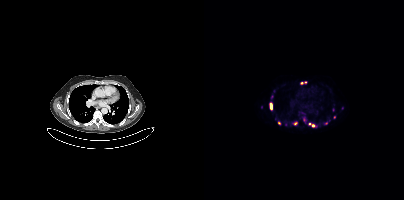
Coordinates are pixels of the whole 404×200 image, on the PET (right) panel. PSMA-avid tumor lesion bounding boxes (partial; 3 more foci not listed):
| # | x0 | y0 | x1 | y1 |
|---|---|---|---|---|
| 1 | 270 | 102 | 272 | 109 |
| 2 | 309 | 123 | 314 | 126 |
Small PSMA-avid foci (2 to 4 PET voxels across) near (center x, center y): (304, 119); (295, 123); (334, 117); (326, 123); (301, 82); (278, 122).
Two-panel axial: CT | PSMA PET, 68Ga tracer. Acquired on Siemens Biograph mCT Flow 20. Slice position z = -1059 mm.